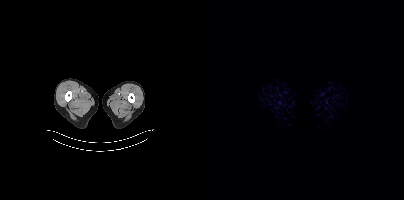
modality: PSMA PET/CT | tracer: [18F]PSMA-1007 | view: axial
No PSMA-avid tumor lesions on this slice.